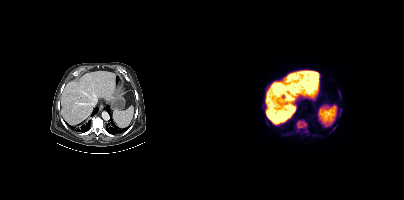
{"image_size":[404,200],"boxes_on":"pet_panel","coord_format":"x0,y0,x1,y1","partial":true,"lesion_bboxes":[[296,119,308,132],[338,89,340,93]],"small_foci_centers":[[335,127],[339,114]],"modality":"PSMA PET/CT","view":"axial","tracer":"18F-PSMA"}